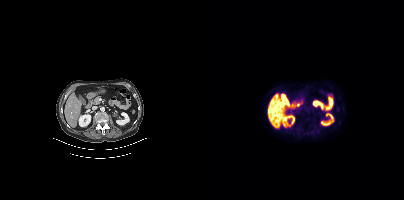
Negative for PSMA-avid disease on this slice.